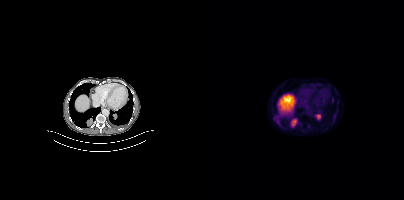
Technique: Paired axial CT (left) and PSMA PET (right), 18F tracer. PET matrix 200×200, 4.1 mm in-plane voxel size.
Findings: Coordinates are pixels of the whole 404×200 image, on the PET (right) panel. PSMA-avid tumor lesion bounding boxes (x1, y1, x2, y2): x1=291 y1=118 x2=297 y2=126 | x1=316 y1=114 x2=320 y2=119 | x1=331 y1=97 x2=333 y2=103 | x1=273 y1=117 x2=276 y2=121. Small PSMA-avid foci (2 to 4 PET voxels across) near (center x, center y): (308, 126) | (278, 122).